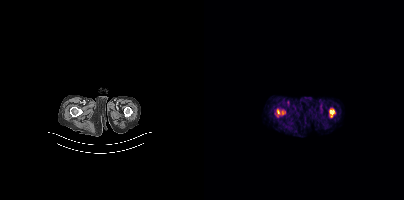
Coordinates are pixels of the whole 404×200 image, on the PET (right) panel. PSMA-avid tumor lesion bounding box (x0,y0,x1,y1): [275,109,280,116]. Small PSMA-avid focus (2 to 4 PET voxels across) near (center x, center y): (282, 112).